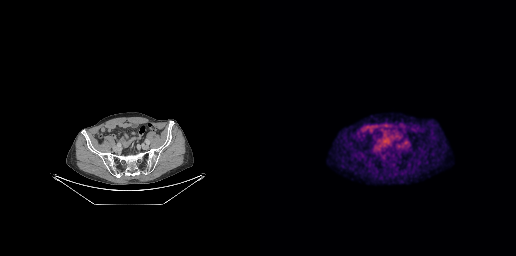
Coordinates are pixels of the whole 516×256 image, on the PET (right) panel. Small PSMA-avid focus (2 to 4 PET voxels across) near (center x, center y): (398, 153). Paired axial CT (left) and PSMA PET (right), 18F-PSMA tracer. Acquired on GE Discovery 690.